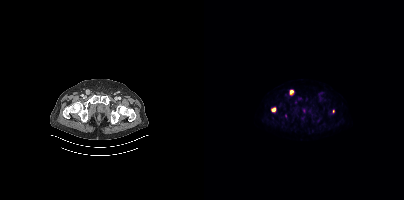
Two-panel axial: CT | PSMA PET, 18F tracer. Acquired on Siemens Biograph mCT Flow 20. Slice 75 of 444. Coordinates are pixels of the whole 404×200 image, on the PET (right) panel. PSMA-avid tumor lesion bounding boxes (x0, y0)-(x1, y1): (289, 89)-(293, 95) | (271, 108)-(275, 111). Small PSMA-avid focus (2 to 4 PET voxels across) near (center x, center y): (333, 111).